modality: PSMA PET/CT | tracer: 18F-PSMA | view: axial | deidentification: head region blacked out before release
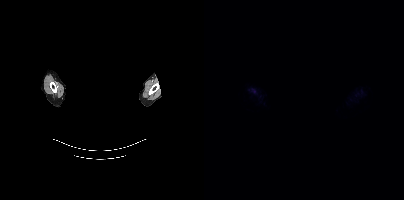
No PSMA-avid tumor lesions on this slice.